Two-panel axial: CT | PSMA PET, [18F]PSMA-1007 tracer. PET matrix 200×200, 4.1 mm in-plane voxel size.
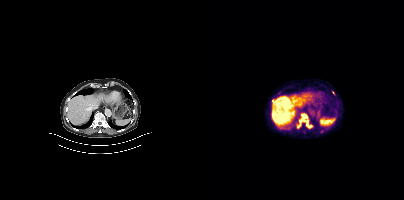
Coordinates are pixels of the whole 404×200 image, on the PET (right) panel. PSMA-avid tumor lesion bounding boxes (x1, y1, x2, y2): x1=297 y1=114 x2=312 y2=128; x1=332 y1=119 x2=335 y2=123. Small PSMA-avid foci (2 to 4 PET voxels across) near (center x, center y): (272, 100); (333, 92).